- Two-panel axial: CT | PSMA PET, 18F-PSMA tracer
- acquired on Siemens Biograph mCT Flow 20
- slice 382 of 405
- a rectangular block over the head has been blanked out for de-identification
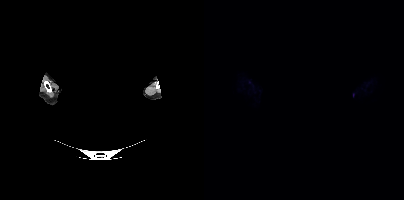
Findings: No PSMA-avid tumor lesions on this slice.